Paired axial CT (left) and PSMA PET (right), 18F-PSMA tracer.
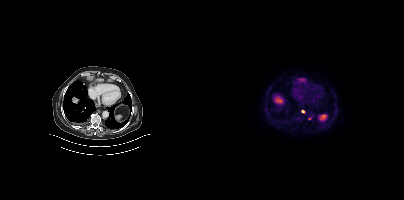
Coordinates are pixels of the whole 404×200 image, on the PET (right) panel. Small PSMA-avid focus (2 to 4 PET voxels across) near (center x, center y): (302, 111).